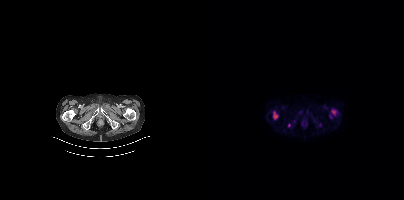
Coordinates are pixels of the whole 404×200 image, on the PET (right) panel. PSMA-avid tumor lesion bounding boxes (x0,y0,x1,y1): [273,111,278,119] [332,110,335,114] [288,123,290,127]. Small PSMA-avid foci (2 to 4 PET voxels across) near (center x, center y): (294, 121) (319, 125). Two-panel axial: CT | PSMA PET, [18F]PSMA-1007 tracer. Slice position z = -1462 mm.